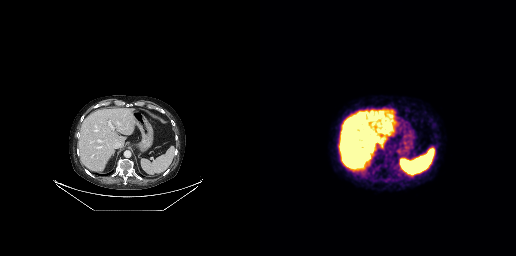
- Paired axial CT (left) and PSMA PET (right), [68Ga]Ga-PSMA-11 tracer
- slice 167 of 263
Findings: No PSMA-avid tumor lesions on this slice.